- Left: CT. Right: PSMA PET, same axial level, 18F tracer
- acquired on Siemens Biograph mCT Flow 20
- PET matrix 200×200, 4.1 mm in-plane voxel size
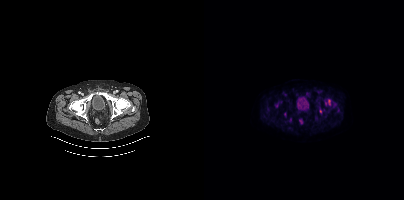
Findings: Coordinates are pixels of the whole 404×200 image, on the PET (right) panel. (showing 2 of 4 foci) PSMA-avid tumor lesion bounding box (x1, y1, x2, y2): x1=328 y1=99 x2=330 y2=104. Small PSMA-avid focus (2 to 4 PET voxels across) near (center x, center y): (320, 111).